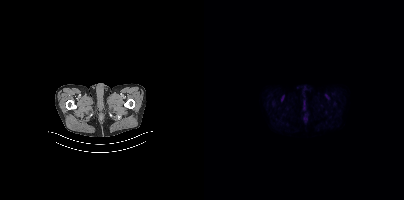
Two-panel axial: CT | PSMA PET, 18F tracer. Acquired on Siemens Biograph mCT Flow 20. Slice 35 of 421. Negative for PSMA-avid disease on this slice.